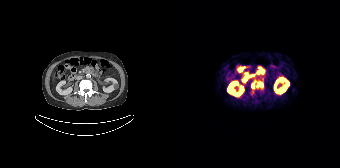
Coordinates are pixels of the whole 340×168 image, on the PET (right) panel. PSMA-avid tumor lesion bounding boxes:
| # | x0 | y0 | x1 | y1 |
|---|---|---|---|---|
| 1 | 251 | 80 | 263 | 89 |
Left: CT. Right: PSMA PET, same axial level, 68Ga tracer. PET matrix 168×168, 4.1 mm in-plane voxel size.